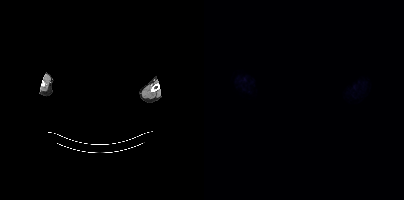
{"modality":"PSMA PET/CT","view":"axial","tracer":"[18F]PSMA-1007","image_size":[404,200],"boxes_on":"pet_panel","coord_format":"x0,y0,x1,y1","de-identification":"face masked with black rectangle","psma_avid_lesions":false}